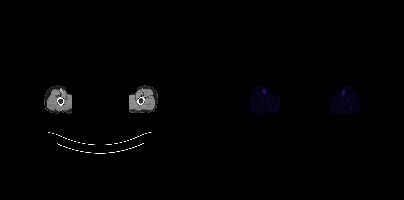
The head region is masked for de-identification. Two-panel axial: CT | PSMA PET, 18F tracer. Slice position z = -361 mm. Negative for PSMA-avid disease on this slice.